Left: CT. Right: PSMA PET, same axial level, 18F-PSMA tracer. Slice 275 of 397. PET matrix 200×200, 4.1 mm in-plane voxel size.
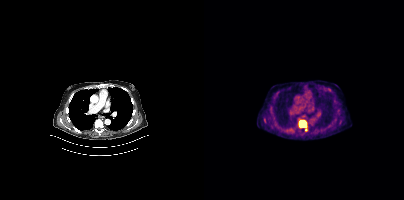
Coordinates are pixels of the whole 404×200 image, on the PET (right) panel. PSMA-avid tumor lesion bounding boxes:
| # | x0 | y0 | x1 | y1 |
|---|---|---|---|---|
| 1 | 299 | 120 | 305 | 127 |
Small PSMA-avid focus (2 to 4 PET voxels across) near (center x, center y): (305, 129).